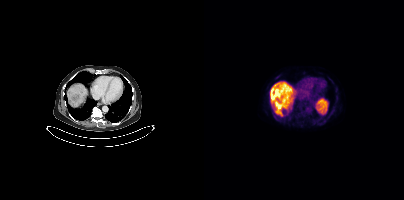
Coordinates are pixels of the whole 404×200 image, on the PET (right) panel. PSMA-avid tumor lesion bounding box (x0,y0,x1,y1): [270,89,277,96].